Technique: Paired axial CT (left) and PSMA PET (right), [18F]PSMA-1007 tracer. acquired on Siemens Biograph mCT Flow 20. slice position z = -204 mm. PET matrix 200×200, 4.1 mm in-plane voxel size.
Note: The head region is masked for de-identification.
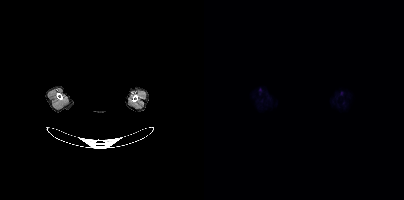
Findings: This slice has no annotated PSMA-avid lesion.